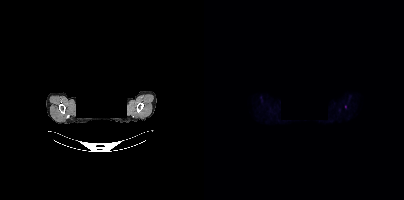
An anonymization step blacked out a rectangle over the head in this scan. Left: CT. Right: PSMA PET, same axial level, [18F]PSMA-1007 tracer. Acquired on Siemens Biograph mCT Flow 20. Slice 340 of 377. Coordinates are pixels of the whole 404×200 image, on the PET (right) panel. Small PSMA-avid focus (2 to 4 PET voxels across) near (center x, center y): (345, 106).